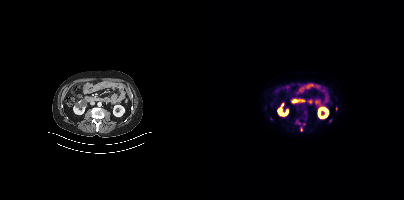
Left: CT. Right: PSMA PET, same axial level, 18F tracer. Acquired on Siemens Biograph mCT Flow 20. Slice 181 of 429. PET matrix 200×200, 4.1 mm in-plane voxel size. Coordinates are pixels of the whole 404×200 image, on the PET (right) panel. (showing 1 of 2 foci) PSMA-avid tumor lesion bounding box (x1, y1, x2, y2): x1=301 y1=127 x2=302 y2=131.